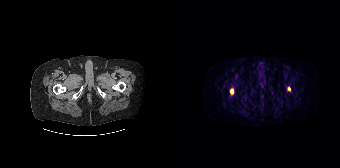
- Two-panel axial: CT | PSMA PET, 68Ga tracer
- acquired on Siemens Biograph 64-4R TruePoint
- slice position z = -1538 mm
- PET matrix 168×168, 4.1 mm in-plane voxel size
Findings: Coordinates are pixels of the whole 340×168 image, on the PET (right) panel. Small PSMA-avid foci (2 to 4 PET voxels across) near (center x, center y): (289, 88); (231, 90).